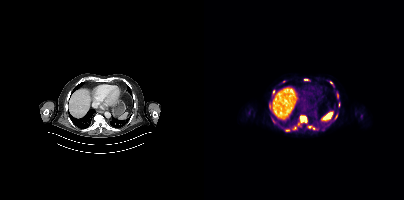
Coordinates are pixels of the whole 404×200 image, on the PET (right) panel. (showing 11 of 15 foci) PSMA-avid tumor lesion bounding boxes (x0,y0,x1,y1): [298,116,306,127]; [292,126,296,130]; [269,104,271,109]; [285,129,290,131]; [334,114,337,119]; [273,90,274,94]. Small PSMA-avid foci (2 to 4 PET voxels across) near (center x, center y): (313, 128); (305, 79); (331, 82); (284, 81); (309, 126).